Paired axial CT (left) and PSMA PET (right), [18F]PSMA-1007 tracer. PET matrix 200×200, 4.1 mm in-plane voxel size.
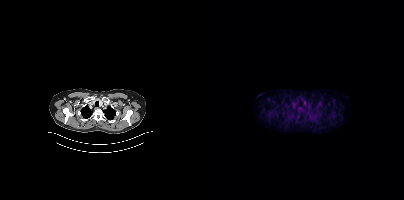
Only PSMA-avid lesion pieces thinner than 2 PET voxels on this slice (not listed).